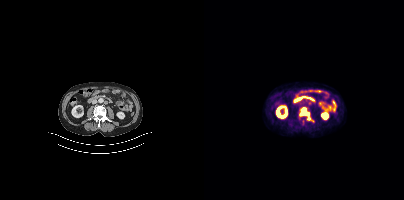
Left: CT. Right: PSMA PET, same axial level, [18F]PSMA-1007 tracer. PET matrix 200×200, 4.1 mm in-plane voxel size.
Coordinates are pixels of the whole 404×200 image, on the PET (right) panel. PSMA-avid tumor lesion bounding boxes:
| # | x0 | y0 | x1 | y1 |
|---|---|---|---|---|
| 1 | 299 | 107 | 311 | 120 |